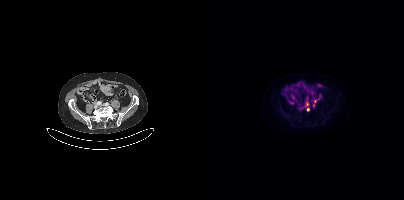
{"modality":"PSMA PET/CT","view":"axial","tracer":"18F","image_size":[404,200],"boxes_on":"pet_panel","coord_format":"x0,y0,x1,y1","partial":true,"lesion_bboxes":[],"small_foci_centers":[[308,109],[307,104]]}